Technique: Left: CT. Right: PSMA PET, same axial level, 18F tracer. acquired on Siemens Biograph mCT Flow 20. slice position z = -1043 mm.
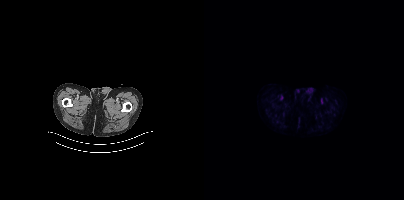
Findings: No tumor lesions annotated on this slice.